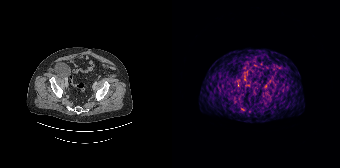
{"modality":"PSMA PET/CT","view":"axial","tracer":"68Ga-PSMA","image_size":[340,168],"boxes_on":"pet_panel","coord_format":"x0,y0,x1,y1","lesion_bboxes":[],"small_foci_centers":[[242,109]]}